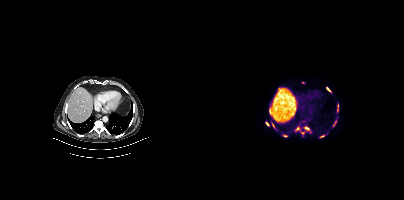
{"modality":"PSMA PET/CT","view":"axial","tracer":"18F","image_size":[404,200],"boxes_on":"pet_panel","coord_format":"x0,y0,x1,y1","partial":true,"lesion_bboxes":[[305,127,309,129],[327,87,330,91],[320,135,324,137]],"small_foci_centers":[[267,123],[297,128],[285,135],[333,124],[335,121]]}